Technique: Paired axial CT (left) and PSMA PET (right), [18F]PSMA-1007 tracer. slice 88 of 299. PET matrix 256×256, 2.7 mm in-plane voxel size.
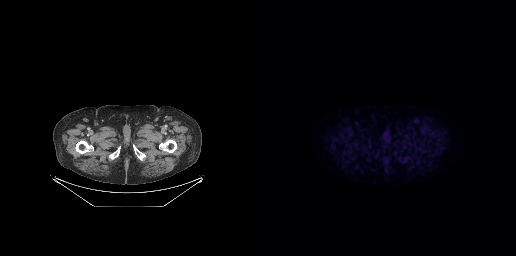
Findings: This slice has no annotated PSMA-avid lesion.